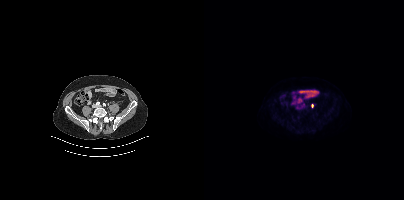
Coordinates are pixels of the whole 404×200 image, on the PET (right) panel. Small PSMA-avid focus (2 to 4 PET voxels across) near (center x, center y): (312, 105). Two-panel axial: CT | PSMA PET, 18F tracer. Slice position z = -1431 mm.